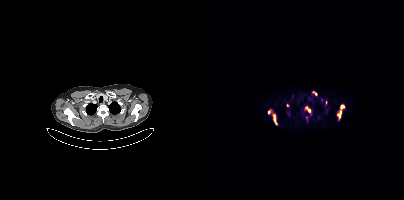
Coordinates are pixels of the whole 404×200 image, on the PET (right) panel. (showing 8 of 10 foci) PSMA-avid tumor lesion bounding boxes (x0, y0)-(x1, y1): (272, 113)-(277, 124); (337, 111)-(341, 119); (305, 107)-(311, 114); (312, 91)-(316, 94). Small PSMA-avid foci (2 to 4 PET voxels across) near (center x, center y): (342, 106); (269, 112); (287, 105); (306, 117).